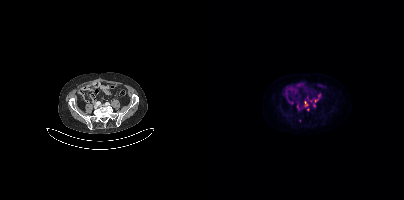
Only PSMA-avid lesion pieces thinner than 2 PET voxels on this slice (not listed).